- Two-panel axial: CT | PSMA PET, 68Ga tracer
- slice position z = -802 mm
- PET matrix 256×256, 2.7 mm in-plane voxel size
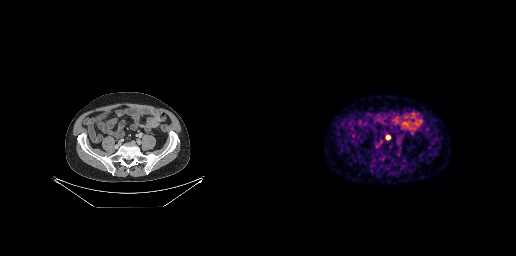
Findings: Coordinates are pixels of the whole 516×256 image, on the PET (right) panel. PSMA-avid tumor lesion bounding box (x0, y0)-(x1, y1): (386, 135)-(390, 139).